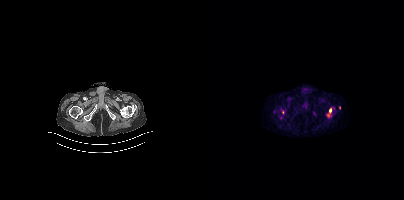
Coordinates are pixels of the whole 404×200 image, on the PET (right) panel. (showing 4 of 5 foci) PSMA-avid tumor lesion bounding boxes (x0, y0)-(x1, y1): (326, 107)-(332, 117) / (282, 110)-(284, 114). Small PSMA-avid foci (2 to 4 PET voxels across) near (center x, center y): (280, 117) / (339, 107).